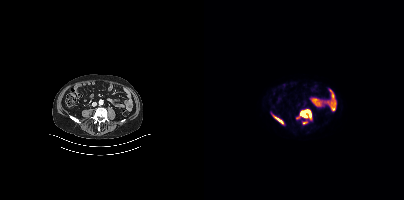
Two-panel axial: CT | PSMA PET, 18F-PSMA tracer.
Coordinates are pixels of the whole 404×200 image, on the PET (right) panel. PSMA-avid tumor lesion bounding boxes:
| # | x0 | y0 | x1 | y1 |
|---|---|---|---|---|
| 1 | 296 | 109 | 311 | 119 |
| 2 | 273 | 115 | 283 | 123 |
| 3 | 303 | 121 | 307 | 123 |